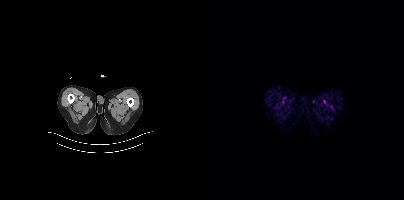
No PSMA-avid tumor lesions on this slice.
modality: PSMA PET/CT | tracer: 18F | view: axial | PET matrix: 200×200